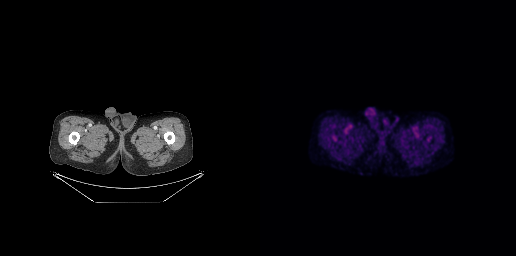
Technique: Left: CT. Right: PSMA PET, same axial level, [18F]PSMA-1007 tracer. slice position z = -939 mm. PET matrix 256×256, 2.7 mm in-plane voxel size.
Findings: No tumor lesions annotated on this slice.